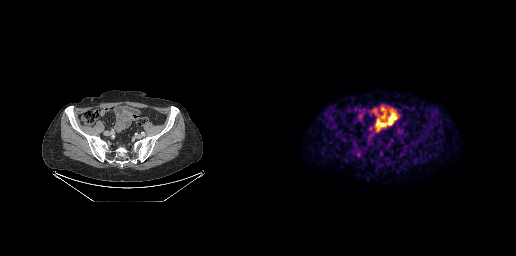
- Two-panel axial: CT | PSMA PET, 68Ga-PSMA tracer
- slice position z = -833 mm
- PET matrix 256×256, 2.7 mm in-plane voxel size
Findings: No PSMA-avid tumor lesions on this slice.